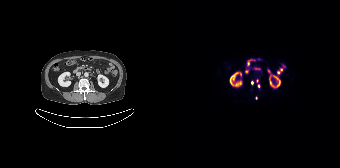
Two-panel axial: CT | PSMA PET, 18F tracer. Coordinates are pixels of the whole 340×168 image, on the PET (right) panel. (showing 3 of 4 foci) Small PSMA-avid foci (2 to 4 PET voxels across) near (center x, center y): (252, 82) | (258, 85) | (256, 98).